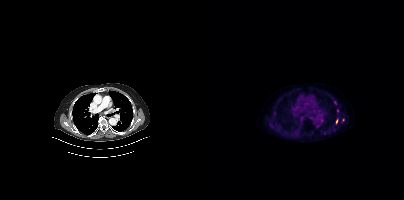
modality: PSMA PET/CT | tracer: 18F | view: axial
Coordinates are pixels of the whole 404×200 image, on the PET (right) panel. Small PSMA-avid foci (2 to 4 PET voxels across) near (center x, center y): (337, 110); (336, 121); (343, 120); (271, 125); (335, 102).